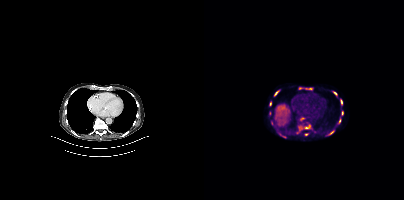
Findings: Coordinates are pixels of the whole 404×200 image, on the PET (right) panel. (showing 11 of 15 foci) PSMA-avid tumor lesion bounding boxes (x1, y1, x2, y2): x1=304 y1=124 x2=310 y2=128 / x1=274 y1=90 x2=279 y2=96 / x1=340 y1=99 x2=342 y2=105 / x1=299 y1=126 x2=302 y2=130 / x1=332 y1=91 x2=337 y2=95 / x1=341 y1=111 x2=343 y2=115 / x1=338 y1=118 x2=341 y2=123 / x1=329 y1=131 x2=333 y2=134. Small PSMA-avid foci (2 to 4 PET voxels across) near (center x, center y): (270, 103) / (306, 134) / (271, 123).
Technique: Two-panel axial: CT | PSMA PET, 18F tracer. acquired on Siemens Biograph mCT Flow 20.